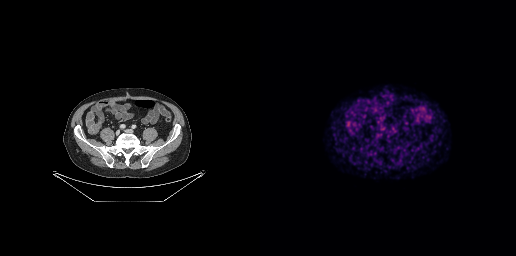
Negative for PSMA-avid disease on this slice.